Paired axial CT (left) and PSMA PET (right), [68Ga]Ga-PSMA-11 tracer. Acquired on GE Discovery 690. Slice 133 of 227.
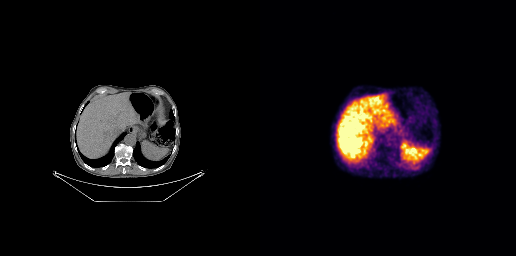
This slice has no annotated PSMA-avid lesion.